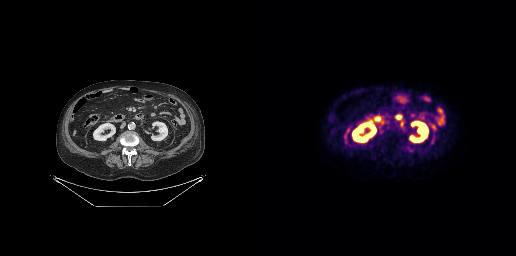
{"modality":"PSMA PET/CT","view":"axial","tracer":"[18F]PSMA-1007","image_size":[516,256],"boxes_on":"pet_panel","coord_format":"x0,y0,x1,y1","lesion_bboxes":[],"small_foci_centers":[[382,129]]}